Left: CT. Right: PSMA PET, same axial level, [18F]PSMA-1007 tracer.
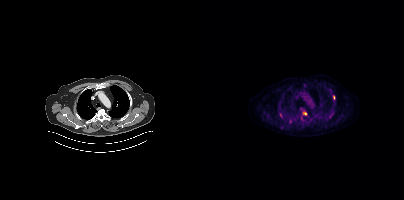
Coordinates are pixels of the whole 404×200 image, on the PET (right) panel. (showing 6 of 7 foci) PSMA-avid tumor lesion bounding boxes (x0, y0)-(x1, y1): (279, 113)-(282, 117); (330, 112)-(333, 116). Small PSMA-avid foci (2 to 4 PET voxels across) near (center x, center y): (290, 121); (304, 113); (334, 97); (330, 90).